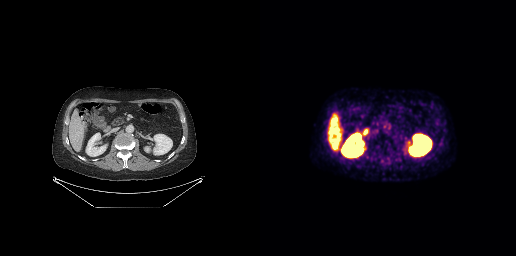
This slice has no annotated PSMA-avid lesion.